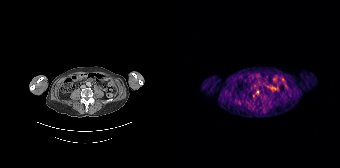
- Two-panel axial: CT | PSMA PET, 68Ga-PSMA tracer
- slice 63 of 165
- PET matrix 168×168, 4.1 mm in-plane voxel size
Findings: Coordinates are pixels of the whole 340×168 image, on the PET (right) panel. Small PSMA-avid focus (2 to 4 PET voxels across) near (center x, center y): (257, 91).